Two-panel axial: CT | PSMA PET, 68Ga tracer. PET matrix 256×256, 2.7 mm in-plane voxel size.
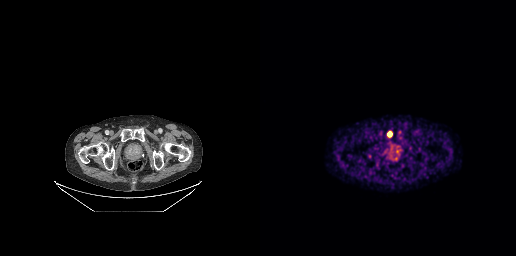
Coordinates are pixels of the whole 516×256 image, on the PET (right) panel. PSMA-avid tumor lesion bounding boxes (x0,y0,x1,y1): [388,132,391,136]; [390,152,394,159]; [398,130,401,134]. Small PSMA-avid focus (2 to 4 PET voxels across) near (center x, center y): (380, 133).